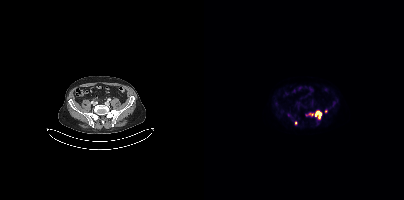
- Paired axial CT (left) and PSMA PET (right), [18F]PSMA-1007 tracer
- acquired on Siemens Biograph mCT Flow 20
- slice 111 of 403
Findings: Coordinates are pixels of the whole 404×200 image, on the PET (right) panel. PSMA-avid tumor lesion bounding box (x0, y0)-(x1, y1): (315, 111)-(321, 118). Small PSMA-avid foci (2 to 4 PET voxels across) near (center x, center y): (289, 115) | (295, 123) | (306, 114).